Left: CT. Right: PSMA PET, same axial level, [68Ga]Ga-PSMA-11 tracer. Acquired on GE Discovery 690.
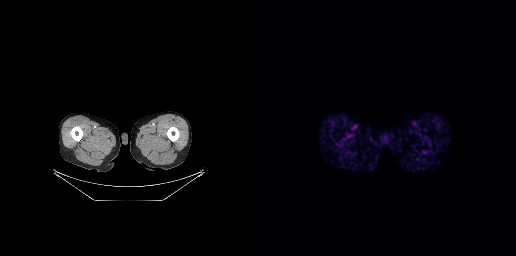
Negative for PSMA-avid disease on this slice.